modality: PSMA PET/CT | tracer: [18F]PSMA-1007 | view: axial
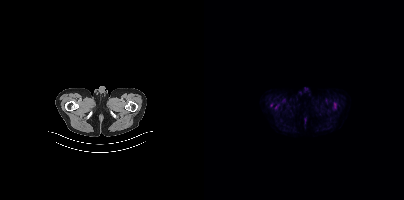
This slice has no annotated PSMA-avid lesion.